Paired axial CT (left) and PSMA PET (right), 18F-PSMA tracer. Slice 104 of 409. PET matrix 200×200, 4.1 mm in-plane voxel size.
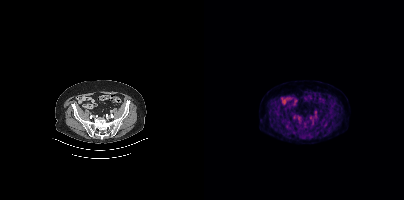
No PSMA-avid tumor lesions on this slice.